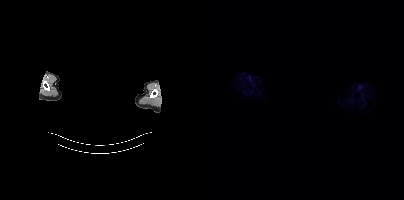
{"image_size":[404,200],"boxes_on":"pet_panel","coord_format":"x0,y0,x1,y1","psma_avid_lesions":false,"deidentification":"head region blanked (face removed)","modality":"PSMA PET/CT","view":"axial","tracer":"18F"}